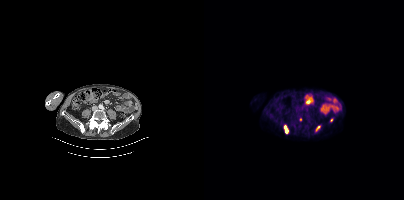
Coordinates are pixels of the whole 404×200 image, on the PET (right) panel. PSMA-avid tumor lesion bounding boxes (x1, y1, x2, y2): x1=284 y1=125 x2=288 y2=133 / x1=316 y1=126 x2=320 y2=131. Small PSMA-avid foci (2 to 4 PET voxels across) near (center x, center y): (331, 120) / (300, 119).